Paired axial CT (left) and PSMA PET (right), 18F-PSMA tracer. Slice 19 of 435.
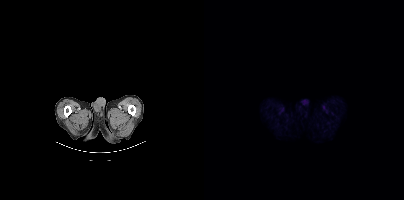
No tumor lesions annotated on this slice.